Two-panel axial: CT | PSMA PET, 18F-PSMA tracer. Slice position z = -878 mm. PET matrix 200×200, 4.1 mm in-plane voxel size. Privacy masking, with the pixels inside a rectangle set to black.
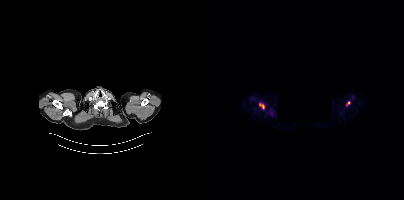
Coordinates are pixels of the whole 404×200 image, on the PET (right) panel. PSMA-avid tumor lesion bounding box (x0,y0,x1,y1): [259,104,264,108]. Small PSMA-avid focus (2 to 4 PET voxels across) near (center x, center y): (348, 103).